Left: CT. Right: PSMA PET, same axial level, [18F]PSMA-1007 tracer. Slice position z = -260 mm. PET matrix 200×200, 4.1 mm in-plane voxel size.
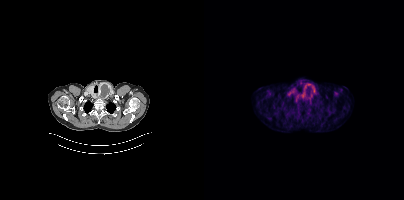
No PSMA-avid tumor lesions on this slice.